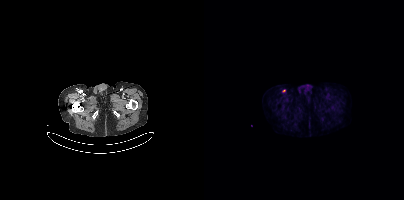
Coordinates are pixels of the whole 404×200 image, on the PET (right) panel. Small PSMA-avid focus (2 to 4 PET voxels across) near (center x, center y): (283, 90).